de-identification: head region blanked (face removed) | modality: PSMA PET/CT | tracer: 18F | view: axial
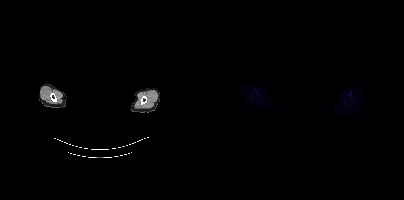
No tumor lesions annotated on this slice.